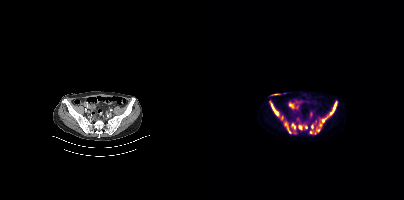
Technique: Paired axial CT (left) and PSMA PET (right), 18F tracer. acquired on Siemens Biograph mCT Flow 20. PET matrix 200×200, 4.1 mm in-plane voxel size.
Findings: Coordinates are pixels of the whole 404×200 image, on the PET (right) panel. (showing 9 of 10 foci) PSMA-avid tumor lesion bounding boxes (x0,y0,x1,y1): [269,100,290,133], [322,101,337,122], [299,125,301,129], [292,124,295,128]. Small PSMA-avid foci (2 to 4 PET voxels across) near (center x, center y): (312, 126), (306, 127), (310, 132), (320, 124), (318, 130).